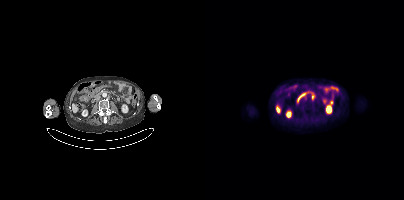
Coordinates are pixels of the whole 404×200 image, on the PET (right) panel. PSMA-avid tumor lesion bounding box (x0, y0)-(x1, y1): (303, 96)-(306, 100).